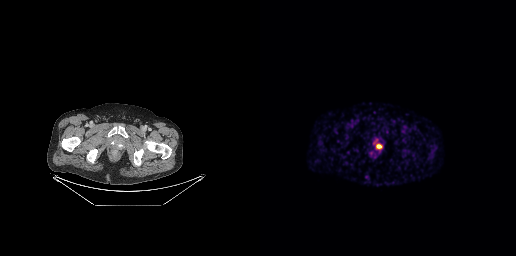
Coordinates are pixels of the whole 516×256 image, on the PET (right) panel. PSMA-avid tumor lesion bounding box (x0,y0,x1,y1): [376,144,381,148].